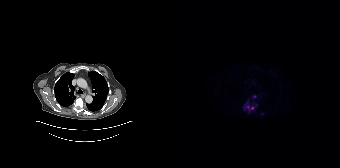
Left: CT. Right: PSMA PET, same axial level, [18F]PSMA-1007 tracer. Acquired on Siemens Biograph 64-4R TruePoint. PET matrix 168×168, 4.1 mm in-plane voxel size.
Coordinates are pixels of the whole 340×168 image, on the PET (right) panel. PSMA-avid tumor lesion bounding boxes (partial; 2 more foci not listed):
| # | x0 | y0 | x1 | y1 |
|---|---|---|---|---|
| 1 | 245 | 105 | 254 | 112 |
Small PSMA-avid foci (2 to 4 PET voxels across) near (center x, center y): (254, 96); (246, 102).